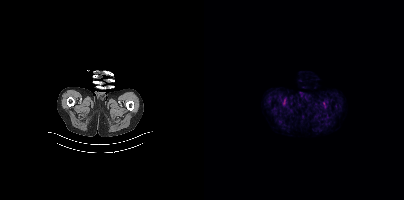
modality: PSMA PET/CT | tracer: 18F | view: axial
No PSMA-avid tumor lesions on this slice.